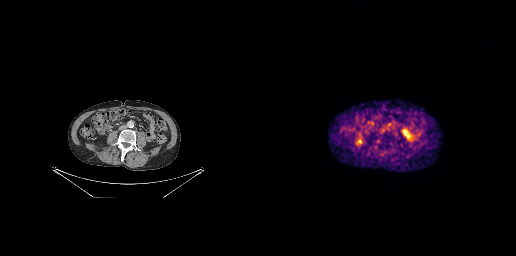
This slice has no annotated PSMA-avid lesion.